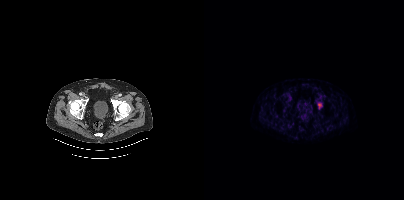
Two-panel axial: CT | PSMA PET, [18F]PSMA-1007 tracer. PET matrix 200×200, 4.1 mm in-plane voxel size. Coordinates are pixels of the whole 404×200 image, on the PET (right) panel. Small PSMA-avid focus (2 to 4 PET voxels across) near (center x, center y): (319, 105).